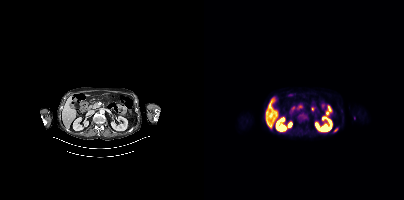
Left: CT. Right: PSMA PET, same axial level, 18F tracer. Coordinates are pixels of the whole 404×200 image, on the PET (right) panel. (showing 1 of 3 foci) PSMA-avid tumor lesion bounding box (x1, y1, x2, y2): x1=334 y1=128 x2=338 y2=132.